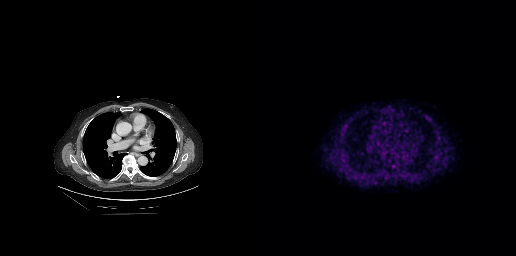
Coordinates are pixels of the whole 516×256 image, on the PET (right) panel. PSMA-avid tumor lesion bounding box (x0,y0,x1,y1): [344,161,349,167]. Paired axial CT (left) and PSMA PET (right), [18F]PSMA-1007 tracer. Slice 189 of 263. PET matrix 256×256, 2.7 mm in-plane voxel size.